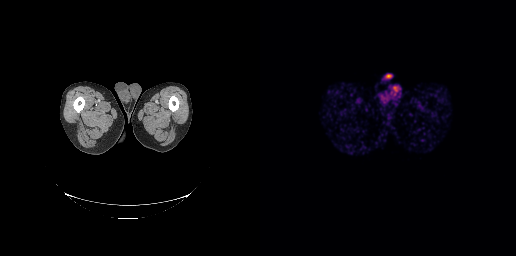
{"modality":"PSMA PET/CT","view":"axial","tracer":"[68Ga]Ga-PSMA-11","image_size":[516,256],"boxes_on":"pet_panel","coord_format":"x0,y0,x1,y1","psma_avid_lesions":false}